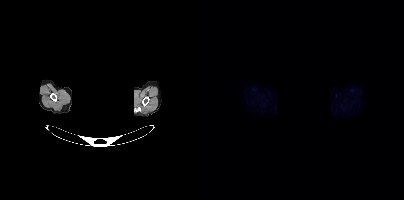
{"modality":"PSMA PET/CT","view":"axial","tracer":"18F","image_size":[404,200],"boxes_on":"pet_panel","coord_format":"x0,y0,x1,y1","de-identification":"rectangular block over head set to black","psma_avid_lesions":false}